Two-panel axial: CT | PSMA PET, [18F]PSMA-1007 tracer. Acquired on Siemens Biograph mCT Flow 20. Slice 288 of 411. PET matrix 200×200, 4.1 mm in-plane voxel size.
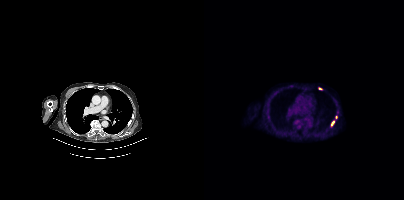
Coordinates are pixels of the whole 404×200 image, on the PET (right) panel. PSMA-avid tumor lesion bounding boxes:
| # | x0 | y0 | x1 | y1 |
|---|---|---|---|---|
| 1 | 330 | 120 | 334 | 126 |
| 2 | 318 | 87 | 322 | 89 |
Small PSMA-avid focus (2 to 4 PET voxels across) near (center x, center y): (336, 117).